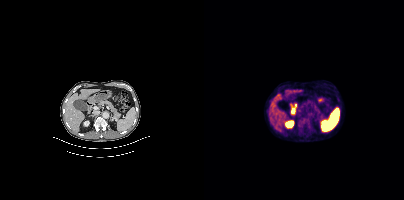
- Two-panel axial: CT | PSMA PET, 18F tracer
- slice 229 of 448
- PET matrix 200×200, 4.1 mm in-plane voxel size
Findings: Coordinates are pixels of the whole 404×200 image, on the PET (right) panel. PSMA-avid tumor lesion bounding box (x0,y0,x1,y1): [300,117,311,128].